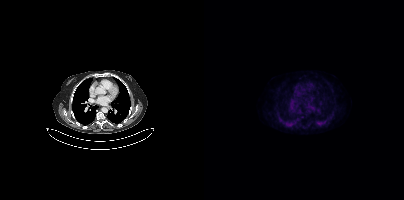
modality: PSMA PET/CT | tracer: [18F]PSMA-1007 | view: axial
No tumor lesions annotated on this slice.